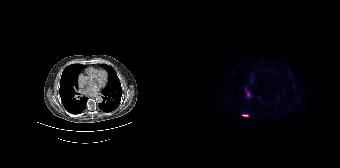
{"modality":"PSMA PET/CT","view":"axial","tracer":"18F-PSMA","image_size":[340,168],"boxes_on":"pet_panel","coord_format":"x0,y0,x1,y1","lesion_bboxes":[[242,114,248,116]],"small_foci_centers":[[248,94]]}